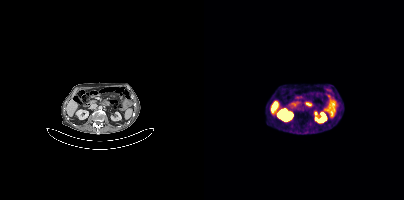
{"modality":"PSMA PET/CT","view":"axial","tracer":"68Ga-PSMA","image_size":[404,200],"boxes_on":"pet_panel","coord_format":"x0,y0,x1,y1","psma_avid_lesions":false}